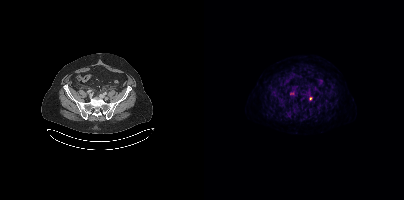
Coordinates are pixels of the whole 404×200 image, on the PET (right) panel. Small PSMA-avid focus (2 to 4 PET voxels across) near (center x, center y): (310, 98). Two-panel axial: CT | PSMA PET, [18F]PSMA-1007 tracer. Slice position z = -623 mm. PET matrix 200×200, 4.1 mm in-plane voxel size.